Technique: Left: CT. Right: PSMA PET, same axial level, [18F]PSMA-1007 tracer. acquired on Siemens Biograph mCT Flow 20.
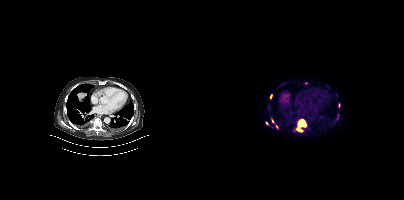
Findings: Coordinates are pixels of the whole 404×200 image, on the PET (right) panel. (showing 6 of 9 foci) PSMA-avid tumor lesion bounding boxes (x0, y0)-(x1, y1): (293, 118)-(307, 132) | (270, 94)-(272, 98) | (338, 103)-(340, 107). Small PSMA-avid foci (2 to 4 PET voxels across) near (center x, center y): (277, 126) | (272, 120) | (266, 123).